- Paired axial CT (left) and PSMA PET (right), 68Ga tracer
- slice position z = -1496 mm
- PET matrix 168×168, 4.1 mm in-plane voxel size
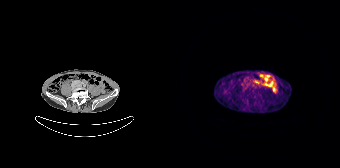
Findings: This slice has no annotated PSMA-avid lesion.